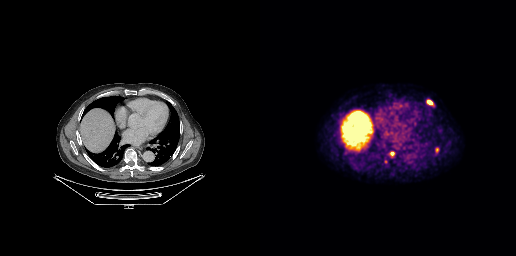
Coordinates are pixels of the whole 516×256 image, on the PET (right) panel. (showing 3 of 4 foci) PSMA-avid tumor lesion bounding boxes (x0, y0)-(x1, y1): (388, 151)-(395, 157) / (426, 99)-(433, 105). Small PSMA-avid focus (2 to 4 PET voxels across) near (center x, center y): (437, 149). Left: CT. Right: PSMA PET, same axial level, [18F]PSMA-1007 tracer. PET matrix 256×256, 2.7 mm in-plane voxel size.